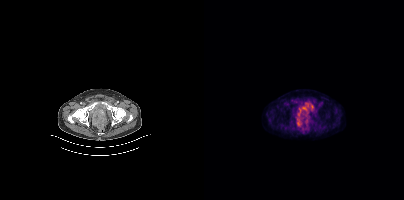
{"modality":"PSMA PET/CT","view":"axial","tracer":"18F","image_size":[404,200],"boxes_on":"pet_panel","coord_format":"x0,y0,x1,y1","psma_avid_lesions":false}